Paired axial CT (left) and PSMA PET (right), 18F tracer. PET matrix 256×256, 2.7 mm in-plane voxel size.
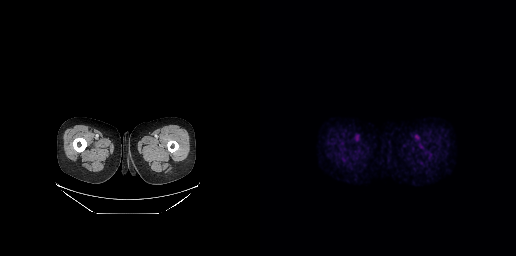
Negative for PSMA-avid disease on this slice.